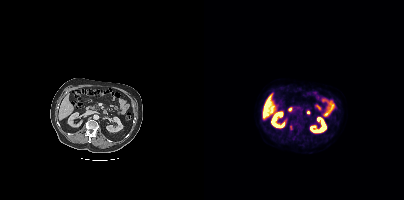
Findings: Coordinates are pixels of the whole 404×200 image, on the PET (right) panel. Small PSMA-avid focus (2 to 4 PET voxels across) near (center x, center y): (290, 127).
- Paired axial CT (left) and PSMA PET (right), 18F tracer
- acquired on Siemens Biograph mCT Flow 20
- slice position z = -684 mm
- PET matrix 200×200, 4.1 mm in-plane voxel size